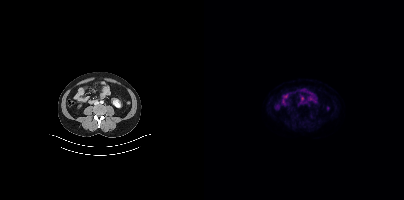
No tumor lesions annotated on this slice.
modality: PSMA PET/CT | tracer: 18F-PSMA | view: axial